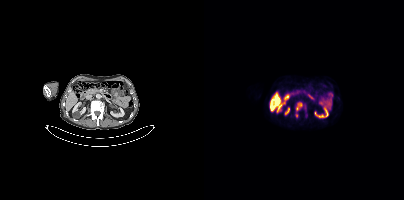
Findings: Coordinates are pixels of the whole 404×200 image, on the PET (right) panel. PSMA-avid tumor lesion bounding box (x0, y0)-(x1, y1): (296, 103)-(302, 110). Small PSMA-avid focus (2 to 4 PET voxels across) near (center x, center y): (296, 115).
Technique: Paired axial CT (left) and PSMA PET (right), [18F]PSMA-1007 tracer. slice position z = -1244 mm.